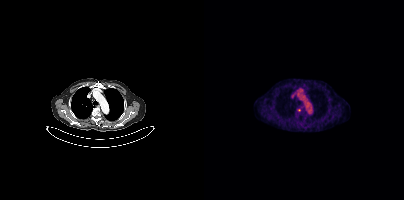
- Paired axial CT (left) and PSMA PET (right), 18F tracer
- acquired on Siemens Biograph mCT Flow 20
Findings: Coordinates are pixels of the whole 404×200 image, on the PET (right) panel. Small PSMA-avid focus (2 to 4 PET voxels across) near (center x, center y): (299, 110).